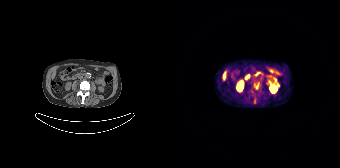
{"image_size":[340,168],"boxes_on":"pet_panel","coord_format":"x0,y0,x1,y1","lesion_bboxes":[[254,82,259,89]],"modality":"PSMA PET/CT","view":"axial","tracer":"68Ga-PSMA"}